Left: CT. Right: PSMA PET, same axial level, 18F-PSMA tracer. Acquired on Siemens Biograph mCT Flow 20. Slice 128 of 419.
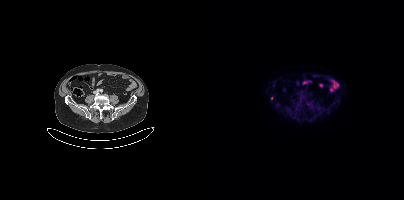
Coordinates are pixels of the whole 404×200 image, on the PET (right) panel. Small PSMA-avid focus (2 to 4 PET voxels across) near (center x, center y): (271, 98).